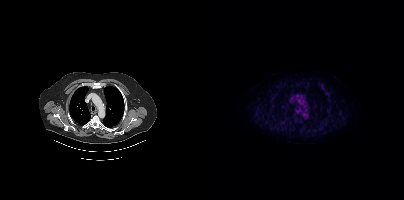
No PSMA-avid tumor lesions on this slice. Two-panel axial: CT | PSMA PET, 18F tracer. Acquired on Siemens Biograph mCT Flow 20. Slice position z = -973 mm. PET matrix 200×200, 4.1 mm in-plane voxel size.